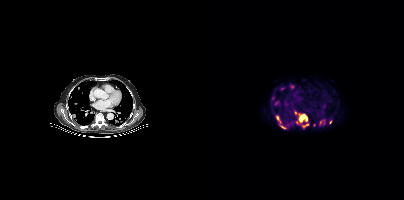
Coordinates are pixels of the whole 404×200 image, on the PET (right) panel. PSMA-avid tumor lesion bounding boxes (x1, y1, x2, y2): x1=294 y1=111 x2=307 y2=124 / x1=276 y1=115 x2=280 y2=123 / x1=302 y1=124 x2=308 y2=127 / x1=319 y1=121 x2=322 y2=125 / x1=280 y1=125 x2=286 y2=129 / x1=272 y1=96 x2=274 y2=100. Small PSMA-avid foci (2 to 4 PET voxels across) near (center x, center y): (291, 86) / (282, 88) / (276, 103) / (330, 121) / (314, 125).